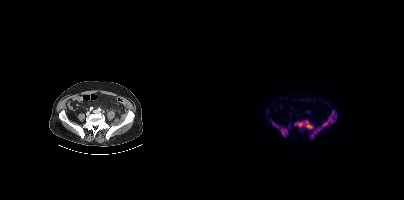
Findings: Coordinates are pixels of the whole 404×200 image, on the PET (right) panel. PSMA-avid tumor lesion bounding boxes (x0,y0,x1,y1): [310,110,336,138] [295,120,312,128] [272,122,283,134]. Small PSMA-avid focus (2 to 4 PET voxels across) near (center x, center y): (285, 130).
Technique: Two-panel axial: CT | PSMA PET, [18F]PSMA-1007 tracer. slice position z = -890 mm.